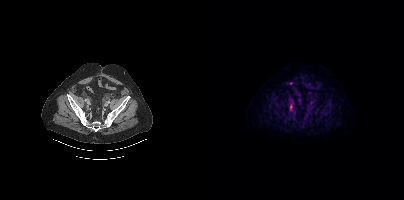
Coordinates are pixels of the whole 404×200 image, on the PET (right) panel. (showing 1 of 2 foci) PSMA-avid tumor lesion bounding box (x0, y0)-(x1, y1): (290, 100)-(293, 110).